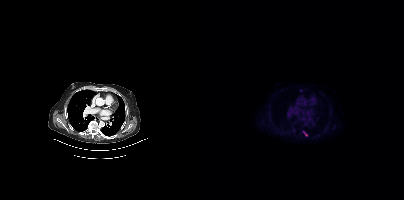
Two-panel axial: CT | PSMA PET, 18F-PSMA tracer. Acquired on Siemens Biograph mCT Flow 20. Slice 258 of 377. PET matrix 200×200, 4.1 mm in-plane voxel size. Only PSMA-avid lesion pieces thinner than 2 PET voxels on this slice (not listed).